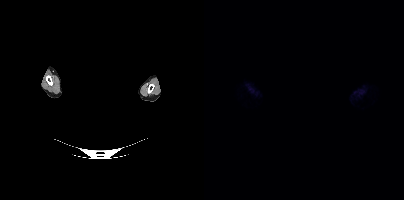
Head region blanked for anonymization (face removed).
This slice has no annotated PSMA-avid lesion.